Technique: Left: CT. Right: PSMA PET, same axial level, 68Ga tracer. PET matrix 168×168, 4.1 mm in-plane voxel size.
Note: A rectangular block over the head has been blanked out for de-identification.
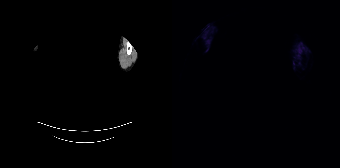
Findings: This slice has no annotated PSMA-avid lesion.